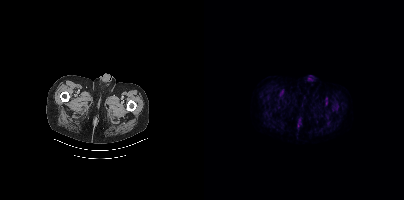
modality: PSMA PET/CT | tracer: 18F-PSMA | view: axial
Negative for PSMA-avid disease on this slice.